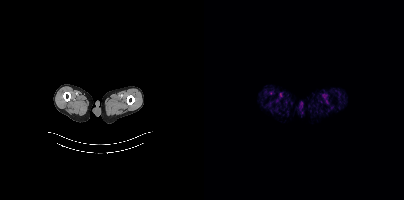
modality: PSMA PET/CT | tracer: [18F]PSMA-1007 | view: axial | PET matrix: 200×200
No tumor lesions annotated on this slice.